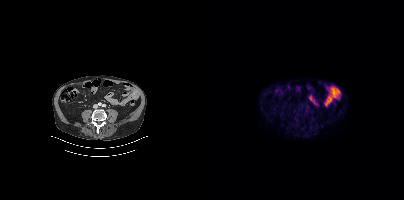
No PSMA-avid tumor lesions on this slice.